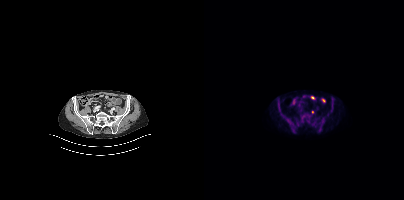
{"modality":"PSMA PET/CT","view":"axial","tracer":"18F-PSMA","image_size":[404,200],"boxes_on":"pet_panel","coord_format":"x0,y0,x1,y1","lesion_bboxes":[],"small_foci_centers":[[312,111]]}